Head region blanked for anonymization (face removed). Two-panel axial: CT | PSMA PET, [18F]PSMA-1007 tracer.
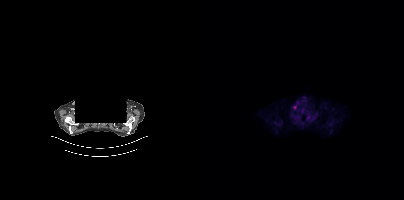
Coordinates are pixels of the whole 404×200 image, on the PET (right) panel. Small PSMA-avid focus (2 to 4 PET voxels across) near (center x, center y): (294, 107).